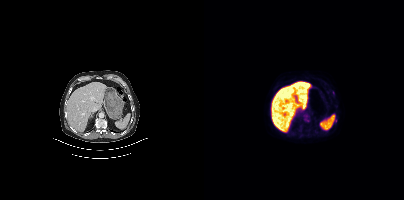
Findings: Coordinates are pixels of the whole 404×200 image, on the PET (right) panel. Small PSMA-avid focus (2 to 4 PET voxels across) near (center x, center y): (335, 120).
Technique: Paired axial CT (left) and PSMA PET (right), 18F-PSMA tracer.